modality: PSMA PET/CT | tracer: 18F | view: axial | PET matrix: 200×200
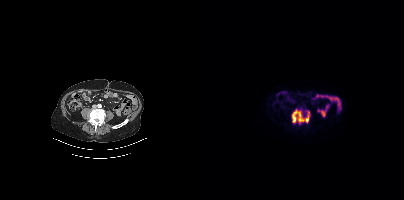
Coordinates are pixels of the whole 404×200 image, on the PET (right) panel. PSMA-avid tumor lesion bounding box (x0,y0,x1,y1): [291,109,310,124].